Technique: Two-panel axial: CT | PSMA PET, 18F tracer. PET matrix 200×200, 4.1 mm in-plane voxel size.
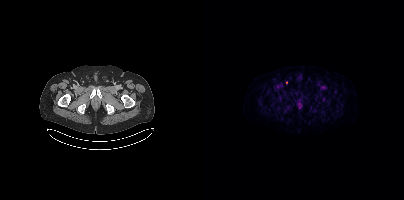
Findings: Coordinates are pixels of the whole 404×200 image, on the PET (right) panel. Small PSMA-avid focus (2 to 4 PET voxels across) near (center x, center y): (286, 82).